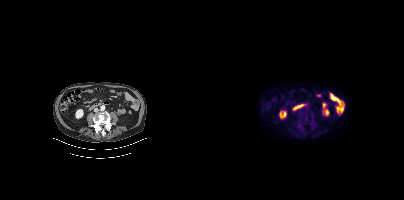
Only PSMA-avid lesion pieces thinner than 2 PET voxels on this slice (not listed). Left: CT. Right: PSMA PET, same axial level, [18F]PSMA-1007 tracer.